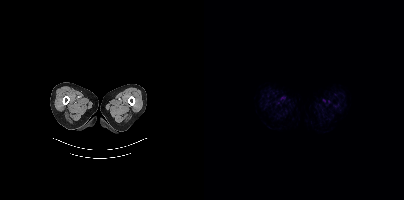
{"modality":"PSMA PET/CT","view":"axial","tracer":"18F-PSMA","image_size":[404,200],"boxes_on":"pet_panel","coord_format":"x0,y0,x1,y1","psma_avid_lesions":false}